modality: PSMA PET/CT | tracer: 68Ga-PSMA | view: axial | PET matrix: 256×256
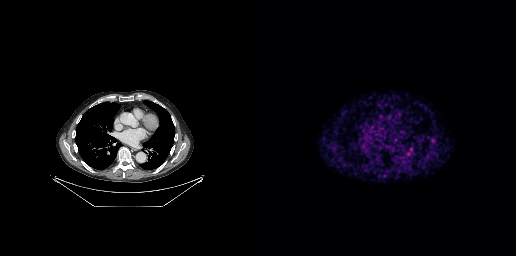
This slice has no annotated PSMA-avid lesion.